modality: PSMA PET/CT | tracer: [68Ga]Ga-PSMA-11 | view: axial
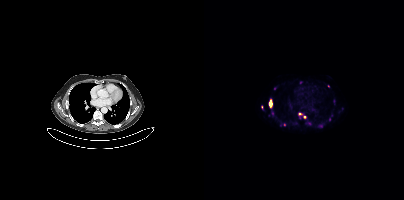
Coordinates are pixels of the whole 404×200 image, on the PET (right) panel. PSMA-avid tumor lesion bounding boxes (x0,y0,x1,y1): [269,101,271,107]; [298,112,302,115]. Small PSMA-avid foci (2 to 4 PET voxels across) near (center x, center y): (275, 88); (304, 116); (280, 125); (328, 86); (261, 107); (300, 82); (284, 124).